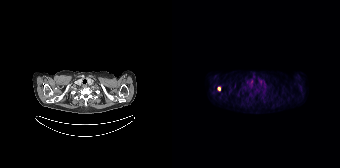
Technique: Two-panel axial: CT | PSMA PET, [18F]PSMA-1007 tracer. acquired on Siemens Biograph 64-4R TruePoint.
Findings: Coordinates are pixels of the whole 340×168 image, on the PET (right) panel. Small PSMA-avid focus (2 to 4 PET voxels across) near (center x, center y): (218, 88).